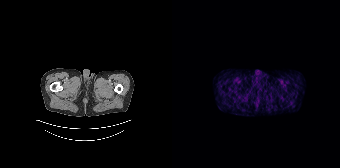
Left: CT. Right: PSMA PET, same axial level, 68Ga-PSMA tracer. Acquired on Siemens Biograph 64-4R TruePoint. No tumor lesions annotated on this slice.